modality: PSMA PET/CT | tracer: 18F | view: axial | PET matrix: 200×200
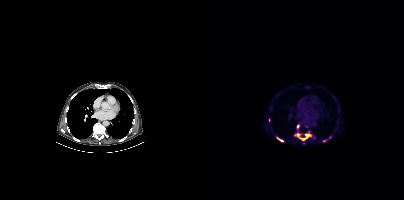
Coordinates are pixels of the whole 404×200 image, on the PET (right) panel. (showing 6 of 9 foci) PSMA-avid tumor lesion bounding boxes (x0, y0)-(x1, y1): (297, 134)-(304, 139) | (277, 137)-(283, 141) | (306, 134)-(310, 137). Small PSMA-avid foci (2 to 4 PET voxels across) near (center x, center y): (324, 140) | (269, 120) | (297, 125).